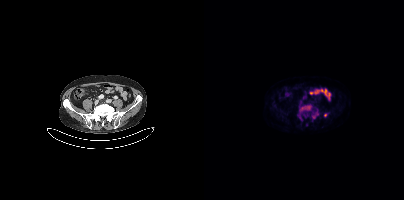
- Left: CT. Right: PSMA PET, same axial level, 18F-PSMA tracer
- slice 121 of 429
Findings: Coordinates are pixels of the whole 404×200 image, on the PET (right) panel. (showing 3 of 4 foci) PSMA-avid tumor lesion bounding box (x0,y0,x1,y1): [300,105,310,110]. Small PSMA-avid foci (2 to 4 PET voxels across) near (center x, center y): (325, 114); (313, 117).